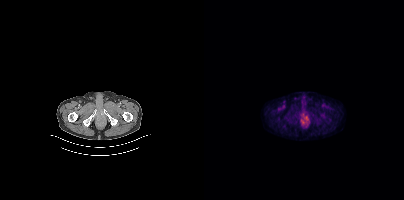
Technique: Paired axial CT (left) and PSMA PET (right), [18F]PSMA-1007 tracer. slice 44 of 387.
Findings: No PSMA-avid tumor lesions on this slice.